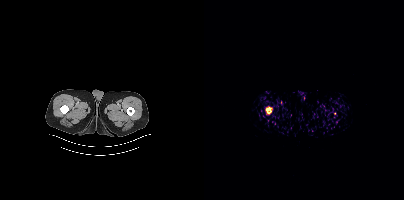
Findings: Coordinates are pixels of the whole 404×200 image, on the PET (right) panel. PSMA-avid tumor lesion bounding box (x0, y0)-(x1, y1): (266, 107)-(271, 113).
Technique: Paired axial CT (left) and PSMA PET (right), 18F tracer. PET matrix 200×200, 4.1 mm in-plane voxel size.